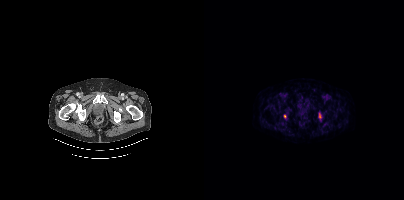
Technique: Left: CT. Right: PSMA PET, same axial level, 18F tracer.
Findings: Coordinates are pixels of the whole 404×200 image, on the PET (right) panel. PSMA-avid tumor lesion bounding box (x1, y1, x2, y2): x1=319 y1=113 x2=321 y2=118. Small PSMA-avid focus (2 to 4 PET voxels across) near (center x, center y): (285, 116).